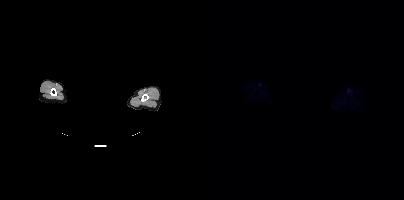
Facial anatomy redacted by setting a rectangular region of the head to black.
No PSMA-avid tumor lesions on this slice.